Technique: Paired axial CT (left) and PSMA PET (right), 18F tracer.
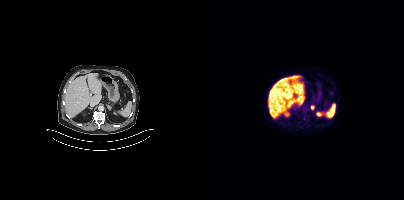
Findings: Coordinates are pixels of the whole 404×200 image, on the PET (right) panel. (showing 1 of 2 foci) PSMA-avid tumor lesion bounding box (x1, y1, x2, y2): x1=311 y1=105 x2=314 y2=109.